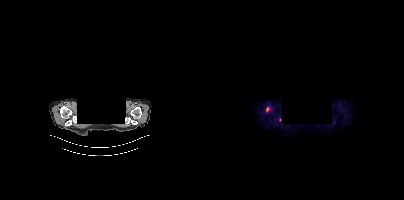
{"modality":"PSMA PET/CT","view":"axial","tracer":"18F","image_size":[404,200],"boxes_on":"pet_panel","coord_format":"x0,y0,x1,y1","de-identification":"facial region redacted","lesion_bboxes":[],"small_foci_centers":[[279,119],[267,109]]}